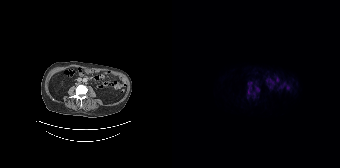
Findings: Coordinates are pixels of the whole 340×168 image, on the PET (right) panel. (showing 3 of 4 foci) PSMA-avid tumor lesion bounding boxes (x0,y0,x1,y1): [248,83,251,94] [255,87,259,91] [253,92,255,97].
Technique: Two-panel axial: CT | PSMA PET, 18F-PSMA tracer.